- Paired axial CT (left) and PSMA PET (right), 18F tracer
- PET matrix 200×200, 4.1 mm in-plane voxel size
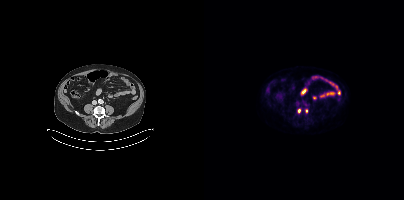
Findings: Coordinates are pixels of the whole 404×200 image, on the PET (right) panel. PSMA-avid tumor lesion bounding box (x0,y0,x1,y1): [297,109,300,113]. Small PSMA-avid focus (2 to 4 PET voxels across) near (center x, center y): (306, 111).